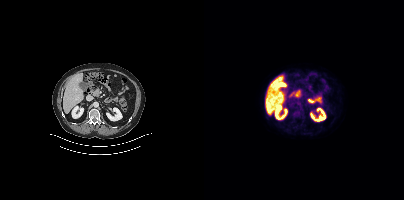
modality: PSMA PET/CT | tracer: 18F | view: axial
Negative for PSMA-avid disease on this slice.